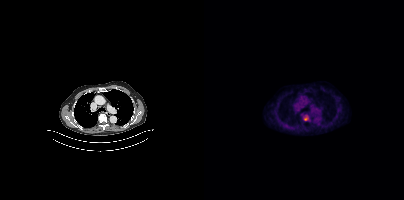
Coordinates are pixels of the whole 404×200 image, on the PET (right) panel. PSMA-avid tumor lesion bounding boxes:
| # | x0 | y0 | x1 | y1 |
|---|---|---|---|---|
| 1 | 304 | 115 | 308 | 120 |
Paired axial CT (left) and PSMA PET (right), 18F-PSMA tracer. Acquired on Siemens Biograph mCT Flow 20. Slice position z = -471 mm. PET matrix 200×200, 4.1 mm in-plane voxel size.